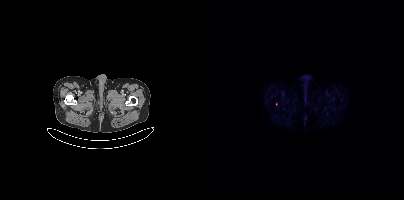
Only PSMA-avid lesion pieces thinner than 2 PET voxels on this slice (not listed).